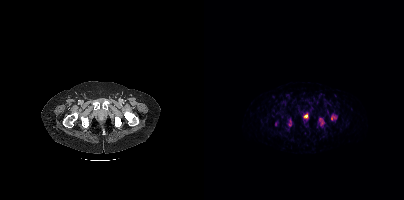
Technique: Left: CT. Right: PSMA PET, same axial level, [68Ga]Ga-PSMA-11 tracer. acquired on Siemens Biograph mCT Flow 20.
Findings: Coordinates are pixels of the whole 404×200 image, on the PET (right) panel. PSMA-avid tumor lesion bounding box (x0, y0)-(x1, y1): (319, 118)-(324, 125). Small PSMA-avid focus (2 to 4 PET voxels across) near (center x, center y): (305, 116).